Paired axial CT (left) and PSMA PET (right), [18F]PSMA-1007 tracer. Slice position z = -370 mm.
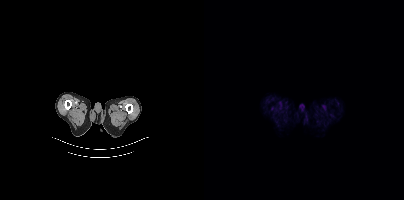
No tumor lesions annotated on this slice.